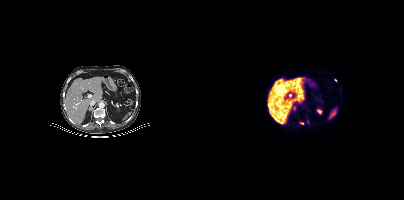
Findings: Coordinates are pixels of the whole 404×200 image, on the PET (right) panel. Small PSMA-avid foci (2 to 4 PET voxels across) near (center x, center y): (335, 80) | (302, 123).
Technique: Paired axial CT (left) and PSMA PET (right), 18F-PSMA tracer. acquired on Siemens Biograph mCT Flow 20.